Paired axial CT (left) and PSMA PET (right), 18F-PSMA tracer. Slice position z = -1044 mm.
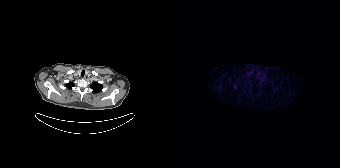
Coordinates are pixels of the whole 340×168 image, on the PET (right) panel. Small PSMA-avid focus (2 to 4 PET voxels across) near (center x, center y): (234, 86).